- Two-panel axial: CT | PSMA PET, 18F-PSMA tracer
- slice position z = -132 mm
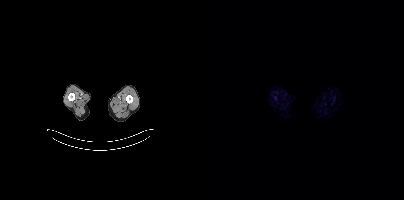
Findings: Negative for PSMA-avid disease on this slice.